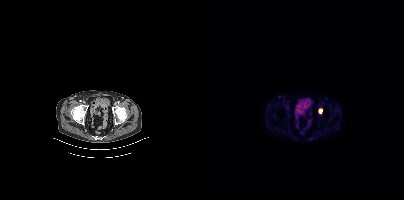
Coordinates are pixels of the whole 404×200 image, on the PET (right) panel. Small PSMA-avid focus (2 to 4 PET voxels across) near (center x, center y): (320, 110). Paired axial CT (left) and PSMA PET (right), 18F-PSMA tracer. Acquired on Siemens Biograph mCT Flow 20.